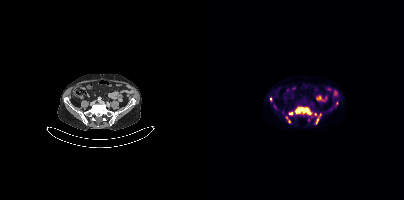
Coordinates are pixels of the whole 404×200 image, on the PET (right) panel. PSMA-avid tumor lesion bounding boxes (x1, y1, x2, y2): x1=295 y1=107 x2=311 y2=114 / x1=316 y1=114 x2=321 y2=123 / x1=289 y1=112 x2=293 y2=114. Small PSMA-avid foci (2 to 4 PET voxels across) near (center x, center y): (270, 99) / (289, 121) / (336, 103) / (315, 114) / (274, 106) / (286, 117).
modality: PSMA PET/CT | tracer: 18F-PSMA | view: axial | PET matrix: 200×200